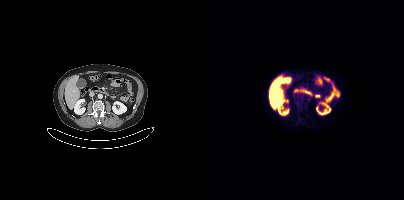
- Two-panel axial: CT | PSMA PET, 18F-PSMA tracer
Findings: Only PSMA-avid lesion pieces thinner than 2 PET voxels on this slice (not listed).